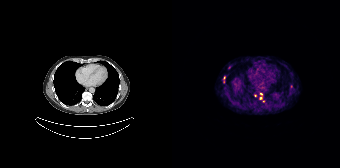
Coordinates are pixels of the whole 340×168 image, on the PET (right) panel. (showing 2 of 5 foci) Small PSMA-avid foci (2 to 4 PET voxels across) near (center x, center y): (260, 98); (261, 93).